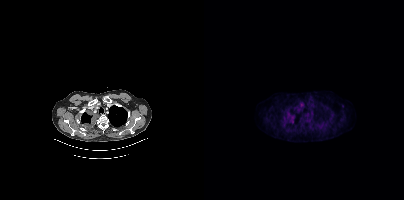
Negative for PSMA-avid disease on this slice.
modality: PSMA PET/CT | tracer: 18F-PSMA | view: axial